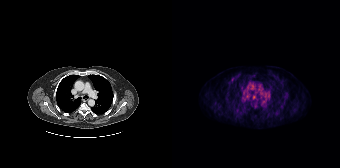
Paired axial CT (left) and PSMA PET (right), 18F-PSMA tracer. Slice 142 of 195. Coordinates are pixels of the whole 340×168 image, on the PET (right) panel. Small PSMA-avid focus (2 to 4 PET voxels across) near (center x, center y): (254, 97).